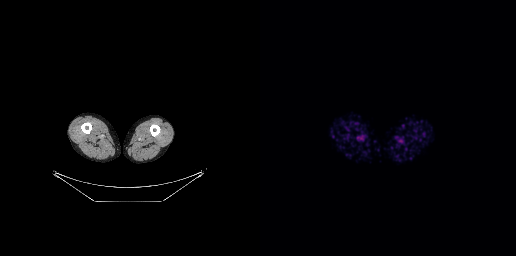
{"image_size":[516,256],"boxes_on":"pet_panel","coord_format":"x0,y0,x1,y1","psma_avid_lesions":false,"modality":"PSMA PET/CT","view":"axial","tracer":"18F-PSMA"}